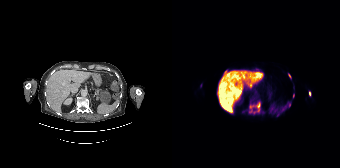
{"modality":"PSMA PET/CT","view":"axial","tracer":"[18F]PSMA-1007","image_size":[340,168],"boxes_on":"pet_panel","coord_format":"x0,y0,x1,y1","partial":true,"lesion_bboxes":[[249,101,260,113],[309,91,311,95]],"small_foci_centers":[[289,75],[293,95]]}